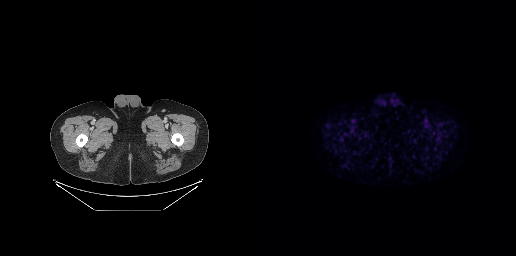
This slice has no annotated PSMA-avid lesion. Two-panel axial: CT | PSMA PET, 18F tracer. Acquired on GE Discovery 690. Slice position z = -796 mm.